Two-panel axial: CT | PSMA PET, [18F]PSMA-1007 tracer. PET matrix 200×200, 4.1 mm in-plane voxel size.
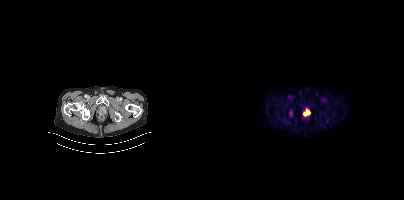
Coordinates are pixels of the whole 404×200 image, on the PET (right) panel. PSMA-avid tumor lesion bounding boxes (x1, y1, x2, y2): x1=304 y1=109 x2=309 y2=115 | x1=289 y1=112 x2=292 y2=116.